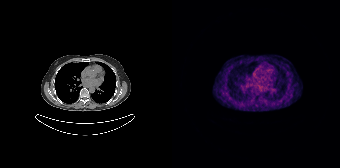
This slice has no annotated PSMA-avid lesion.